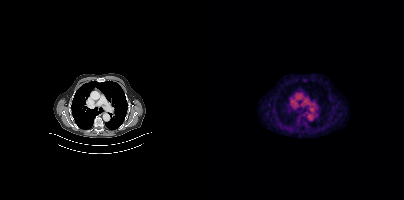
Negative for PSMA-avid disease on this slice.